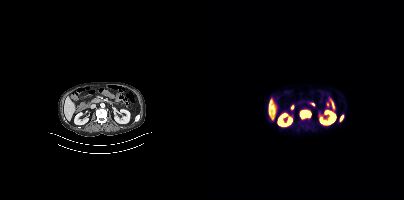
Coordinates are pixels of the whole 404×200 image, on the PET (right) panel. PSMA-avid tumor lesion bounding boxes (x0,y0,x1,y1): [300,110,310,118], [340,115,343,121]. Two-panel axial: CT | PSMA PET, 18F tracer. Slice 167 of 401.